- Paired axial CT (left) and PSMA PET (right), [18F]PSMA-1007 tracer
- acquired on Siemens Biograph mCT Flow 20
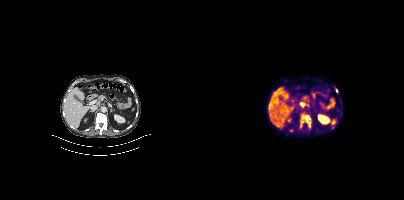
Findings: Coordinates are pixels of the whole 404×200 image, on the PET (right) panel. PSMA-avid tumor lesion bounding box (x1, y1, x2, y2): x1=300 y1=113 x2=311 y2=128. Small PSMA-avid foci (2 to 4 PET voxels across) near (center x, center y): (336, 90); (291, 130).